modality: PSMA PET/CT | tracer: 18F-PSMA | view: axial
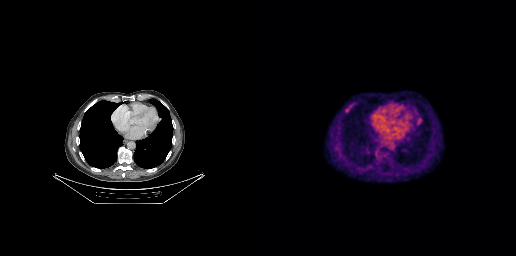
Coordinates are pixels of the whole 516×256 image, on the PET (right) panel. PSMA-avid tumor lesion bounding box (x0, y0)-(x1, y1): (344, 102)-(355, 112).